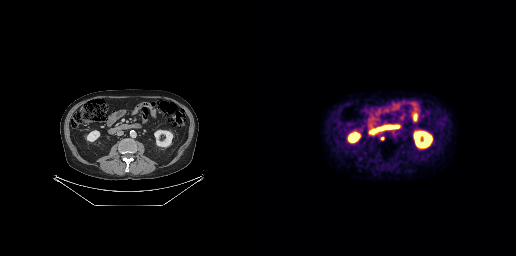
Findings: Coordinates are pixels of the whole 516×256 image, on the PET (right) panel. Small PSMA-avid focus (2 to 4 PET voxels across) near (center x, center y): (382, 138).
Technique: Two-panel axial: CT | PSMA PET, 18F-PSMA tracer. acquired on GE Discovery 690.